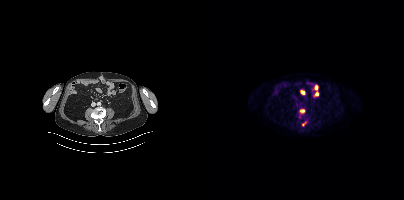
Findings: Coordinates are pixels of the whole 404×200 image, on the PET (right) panel. PSMA-avid tumor lesion bounding boxes (x0,y0,x1,y1): [300,109,304,112], [302,122,306,125].
Technique: Left: CT. Right: PSMA PET, same axial level, [18F]PSMA-1007 tracer. slice position z = -1276 mm.